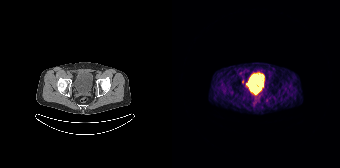
Coordinates are pixels of the whole 340×168 image, on the PET (right) panel. PSMA-avid tumor lesion bounding box (x0, y0)-(x1, y1): (242, 79)-(244, 83).